- the head region is masked for de-identification
- Paired axial CT (left) and PSMA PET (right), 18F-PSMA tracer
- PET matrix 200×200, 4.1 mm in-plane voxel size
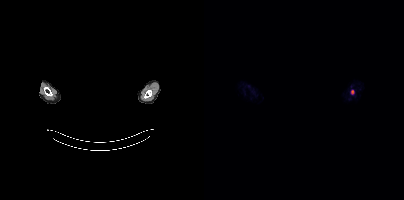
Findings: Coordinates are pixels of the whole 404×200 image, on the PET (right) panel. Small PSMA-avid focus (2 to 4 PET voxels across) near (center x, center y): (352, 91).